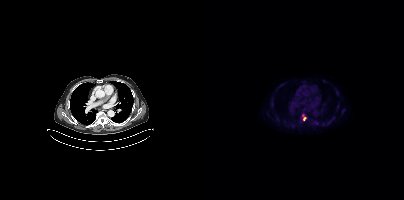
Coordinates are pixels of the whole 404×200 image, on the PET (right) panel. (showing 2 of 4 foci) Small PSMA-avid foci (2 to 4 PET voxels across) near (center x, center y): (305, 117) | (333, 117).